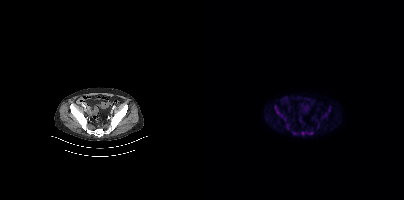
Coordinates are pixels of the whole 404×200 image, on the PET (right) panel. (showing 7 of 10 foci) PSMA-avid tumor lesion bounding boxes (x1, y1, x2, y2): x1=275 y1=107 x2=283 y2=117 / x1=301 y1=131 x2=313 y2=135 / x1=323 y1=113 x2=327 y2=117 / x1=292 y1=132 x2=297 y2=134 / x1=286 y1=124 x2=288 y2=128. Small PSMA-avid foci (2 to 4 PET voxels across) near (center x, center y): (329, 109) / (285, 118).